modality: PSMA PET/CT | tracer: 18F-PSMA | view: axial | PET matrix: 256×256
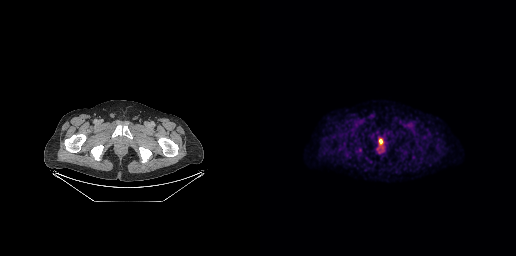
Coordinates are pixels of the whole 516×256 image, on the PET (right) panel. Small PSMA-avid focus (2 to 4 PET voxels across) near (center x, center y): (380, 141).